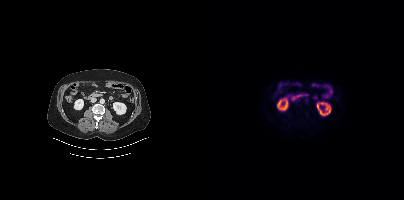
Negative for PSMA-avid disease on this slice.